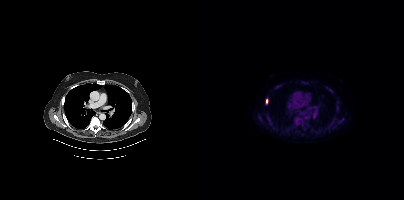
Findings: Coordinates are pixels of the whole 404×200 image, on the PET (right) panel. (showing 11 of 12 foci) PSMA-avid tumor lesion bounding boxes (x1, y1, x2, y2): x1=294 y1=117 x2=302 y2=124; x1=267 y1=117 x2=275 y2=128; x1=339 y1=118 x2=343 y2=122; x1=259 y1=117 x2=262 y2=121; x1=266 y1=99 x2=267 y2=103. Small PSMA-avid foci (2 to 4 PET voxels across) near (center x, center y): (303, 82); (276, 86); (337, 109); (331, 91); (267, 96); (322, 130).
- Left: CT. Right: PSMA PET, same axial level, 18F tracer
- acquired on Siemens Biograph mCT Flow 20
- PET matrix 200×200, 4.1 mm in-plane voxel size